Facial anatomy redacted by setting a rectangular region of the head to black.
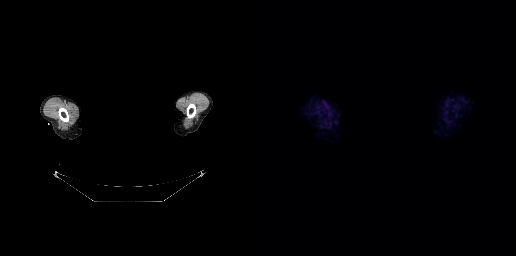
Negative for PSMA-avid disease on this slice.